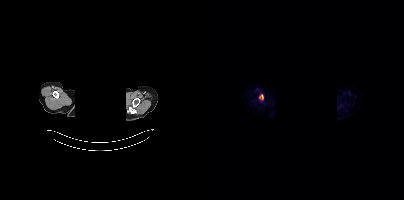
Coordinates are pixels of the whole 404×200 image, on the PET (right) panel. PSMA-avid tumor lesion bounding box (x1, y1, x2, y2): x1=259 y1=94 x2=263 y2=100.
deidentification: rectangular block over head set to black | modality: PSMA PET/CT | tracer: 18F-PSMA | view: axial | PET matrix: 200×200